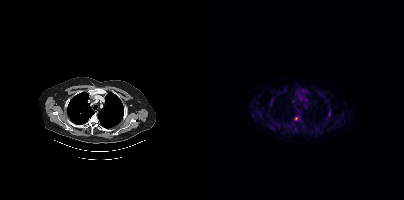
{"image_size":[404,200],"boxes_on":"pet_panel","coord_format":"x0,y0,x1,y1","partial":true,"lesion_bboxes":[],"small_foci_centers":[[296,118]],"modality":"PSMA PET/CT","view":"axial","tracer":"18F-PSMA"}